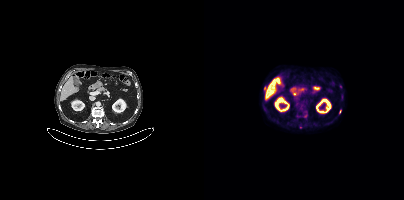
Paired axial CT (left) and PSMA PET (right), 18F tracer. Slice position z = -1192 mm. Coordinates are pixels of the whole 404×200 image, on the PET (right) panel. (showing 2 of 4 foci) Small PSMA-avid foci (2 to 4 PET voxels across) near (center x, center y): (340, 111) | (264, 88).